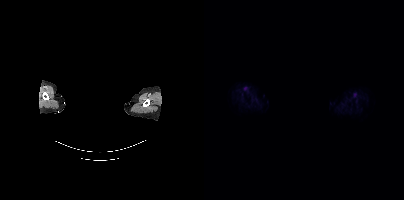
This slice has no annotated PSMA-avid lesion. A rectangular block over the head has been blanked out for de-identification. Left: CT. Right: PSMA PET, same axial level, 18F-PSMA tracer. Acquired on Siemens Biograph mCT Flow 20.